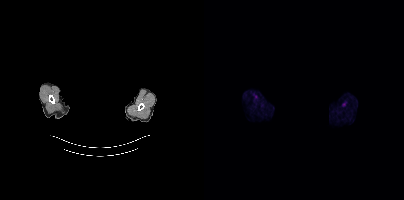
{"modality":"PSMA PET/CT","view":"axial","tracer":"[18F]PSMA-1007","image_size":[404,200],"boxes_on":"pet_panel","coord_format":"x0,y0,x1,y1","psma_avid_lesions":false,"deidentification":"rectangular block over head set to black"}